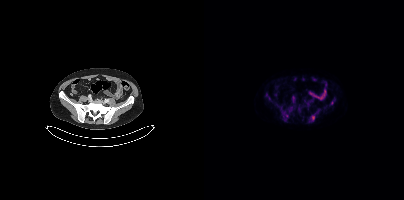
Coordinates are pixels of the whole 404×200 image, on the PET (right) panel. PSMA-avid tumor lesion bounding box (x1, y1, x2, y2): x1=311 y1=115 x2=314 y2=120. Small PSMA-avid foci (2 to 4 PET voxels across) near (center x, center y): (286, 115); (332, 102). Two-panel axial: CT | PSMA PET, [18F]PSMA-1007 tracer.